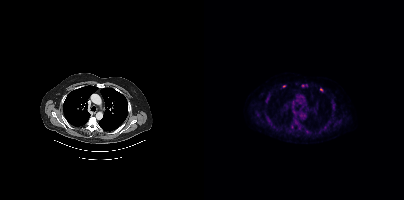
{"image_size":[404,200],"boxes_on":"pet_panel","coord_format":"x0,y0,x1,y1","lesion_bboxes":[[291,124,293,128]],"small_foci_centers":[[321,89],[302,85]],"modality":"PSMA PET/CT","view":"axial","tracer":"[18F]PSMA-1007"}